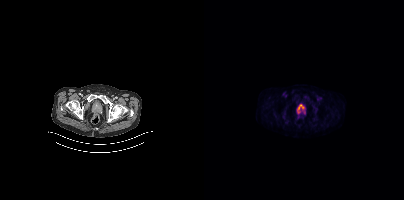
Coordinates are pixels of the whole 404×200 image, on the PET (right) panel. PSMA-avid tumor lesion bounding box (x0, y0)-(x1, y1): (297, 104)-(304, 112).